Two-panel axial: CT | PSMA PET, [18F]PSMA-1007 tracer. Slice position z = -122 mm. PET matrix 200×200, 4.1 mm in-plane voxel size. Privacy masking over the head, with the pixels inside a rectangle set to black.
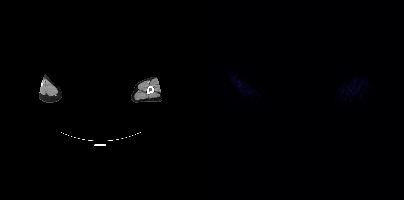
No tumor lesions annotated on this slice.